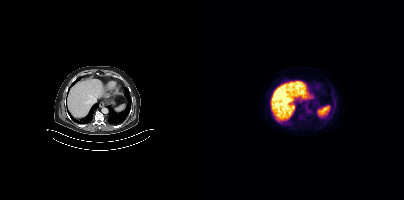
Left: CT. Right: PSMA PET, same axial level, 18F tracer. Acquired on Siemens Biograph mCT Flow 20. This slice has no annotated PSMA-avid lesion.